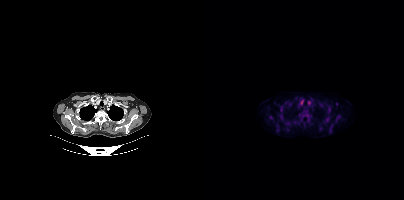
Coordinates are pixels of the whole 404×200 image, on the PET (right) panel. PSMA-avid tumor lesion bounding boxes (x0, y0)-(x1, y1): (280, 107)-(282, 111); (281, 115)-(282, 119). Small PSMA-avid foci (2 to 4 PET voxels across) near (center x, center y): (329, 109); (271, 117).